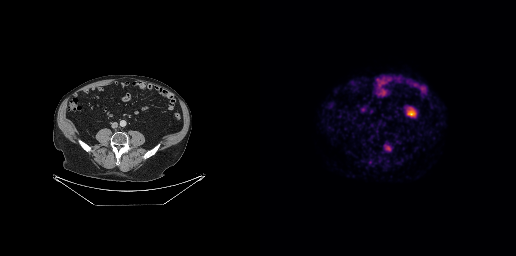
Left: CT. Right: PSMA PET, same axial level, [18F]PSMA-1007 tracer. Slice 113 of 263. PET matrix 256×256, 2.7 mm in-plane voxel size.
Coordinates are pixels of the whole 516×256 image, on the PET (right) panel. PSMA-avid tumor lesion bounding boxes:
| # | x0 | y0 | x1 | y1 |
|---|---|---|---|---|
| 1 | 384 | 144 | 391 | 151 |